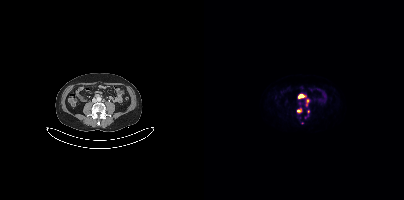
- Paired axial CT (left) and PSMA PET (right), 68Ga tracer
- acquired on Siemens Biograph mCT Flow 20
Findings: Coordinates are pixels of the whole 404×200 image, on the PET (right) panel. (showing 7 of 10 foci) PSMA-avid tumor lesion bounding boxes (x0,y0,x1,y1): [299,94,303,97], [297,110,301,112]. Small PSMA-avid foci (2 to 4 PET voxels across) near (center x, center y): (307, 102), (308, 111), (299, 103), (305, 117), (302, 122).